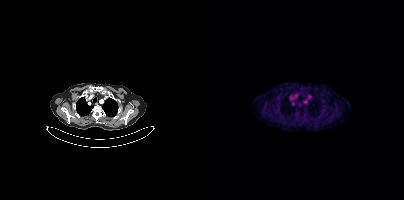
Negative for PSMA-avid disease on this slice.